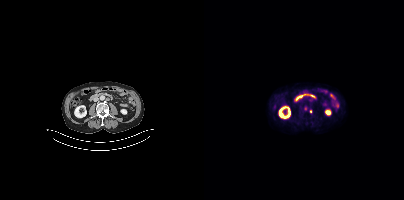
Coordinates are pixels of the whole 404×200 image, on the PET (right) panel. Small PSMA-avid foci (2 to 4 PET voxels across) near (center x, center y): (311, 111) | (305, 108). Two-panel axial: CT | PSMA PET, 18F-PSMA tracer. Acquired on Siemens Biograph mCT Flow 20. PET matrix 200×200, 4.1 mm in-plane voxel size.